modality: PSMA PET/CT | tracer: 18F | view: axial | redaction: rectangular block over head set to black
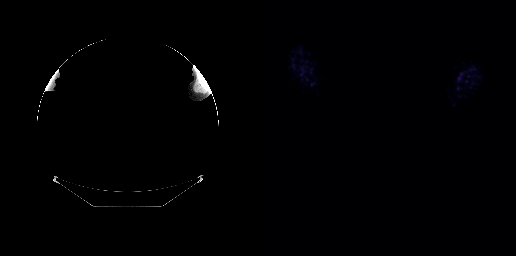
Negative for PSMA-avid disease on this slice.